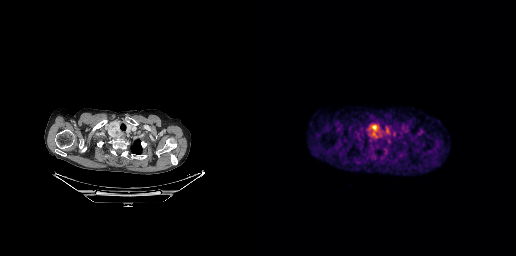
{"modality":"PSMA PET/CT","view":"axial","tracer":"18F","image_size":[516,256],"boxes_on":"pet_panel","coord_format":"x0,y0,x1,y1","lesion_bboxes":[[372,132,378,138]]}